Paired axial CT (left) and PSMA PET (right), 18F-PSMA tracer. Acquired on Siemens Biograph mCT Flow 20.
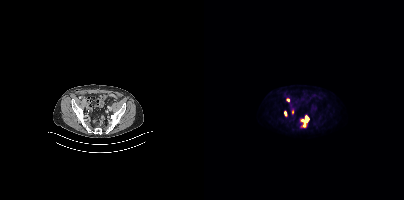
Coordinates are pixels of the whole 404×200 image, on the PET (right) panel. PSMA-avid tumor lesion bounding boxes (x0, y0)-(x1, y1): (300, 115)-(309, 127); (284, 110)-(287, 116); (286, 98)-(289, 102). Small PSMA-avid focus (2 to 4 PET voxels across) near (center x, center y): (292, 111).